- Left: CT. Right: PSMA PET, same axial level, 18F-PSMA tracer
- PET matrix 256×256, 2.7 mm in-plane voxel size
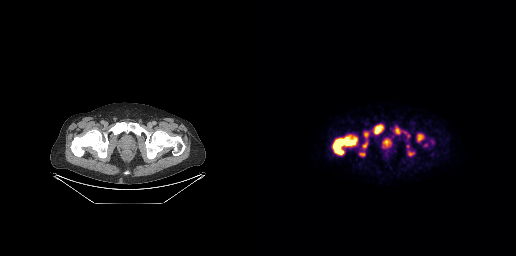
Findings: Coordinates are pixels of the whole 516×256 image, on the PET (right) panel. PSMA-avid tumor lesion bounding boxes (x0, y0)-(x1, y1): (332, 135)-(357, 155) / (374, 124)-(383, 134) / (417, 133)-(424, 141) / (394, 126)-(401, 134) / (408, 151)-(414, 155) / (384, 140)-(389, 145) / (364, 132)-(368, 137) / (363, 143)-(367, 147) / (360, 153)-(364, 155). Small PSMA-avid foci (2 to 4 PET voxels across) near (center x, center y): (408, 136) / (408, 146) / (405, 132) / (425, 144).